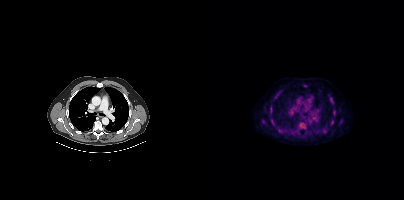
- Two-panel axial: CT | PSMA PET, 18F-PSMA tracer
- acquired on Siemens Biograph mCT Flow 20
- slice position z = -999 mm
Findings: Coordinates are pixels of the whole 404×200 image, on the PET (right) panel. (showing 2 of 3 foci) Small PSMA-avid foci (2 to 4 PET voxels across) near (center x, center y): (271, 108) | (271, 120).